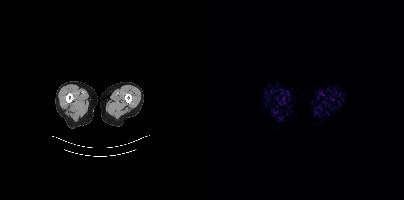
Findings: This slice has no annotated PSMA-avid lesion.
- Left: CT. Right: PSMA PET, same axial level, [18F]PSMA-1007 tracer
- acquired on Siemens Biograph mCT Flow 20